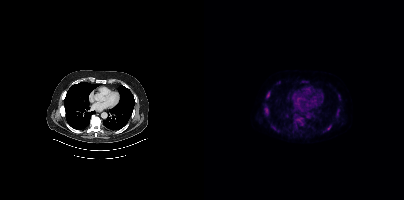
{"modality":"PSMA PET/CT","view":"axial","tracer":"18F","image_size":[404,200],"boxes_on":"pet_panel","coord_format":"x0,y0,x1,y1","partial":true,"lesion_bboxes":[[264,104,269,116],[294,114,302,124],[265,92,270,99],[336,110,339,114],[271,125,275,128],[302,80,306,83]],"small_foci_centers":[[278,130],[339,95],[328,128]]}